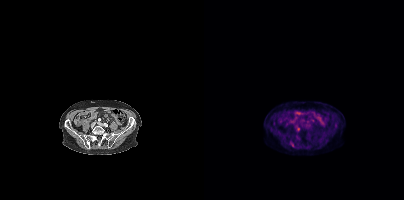
Technique: Paired axial CT (left) and PSMA PET (right), 18F tracer. acquired on Siemens Biograph mCT Flow 20. PET matrix 200×200, 4.1 mm in-plane voxel size.
Findings: Coordinates are pixels of the whole 404×200 image, on the PET (right) panel. PSMA-avid tumor lesion bounding box (x0, y0)-(x1, y1): (290, 142)-(293, 146). Small PSMA-avid foci (2 to 4 PET voxels across) near (center x, center y): (335, 125) / (297, 128).